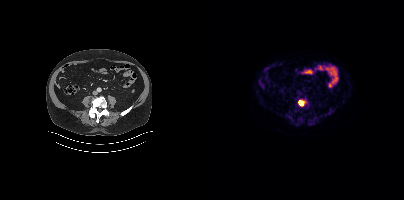
modality: PSMA PET/CT | tracer: 18F-PSMA | view: axial | PET matrix: 200×200
Coordinates are pixels of the whole 404×200 image, on the PET (right) panel. PSMA-avid tumor lesion bounding box (x1, y1, x2, y2): x1=298 y1=100 x2=304 y2=105.